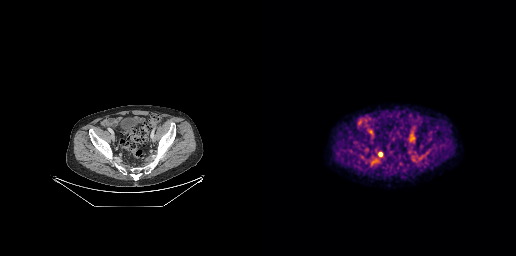
Coordinates are pixels of the whole 516×256 image, on the PET (right) panel. Small PSMA-avid focus (2 to 4 PET voxels across) near (center x, center y): (380, 154).
modality: PSMA PET/CT | tracer: [18F]PSMA-1007 | view: axial